Two-panel axial: CT | PSMA PET, 18F tracer. Acquired on Siemens Biograph mCT Flow 20. PET matrix 200×200, 4.1 mm in-plane voxel size.
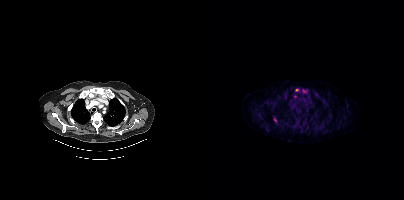
Coordinates are pixels of the whole 404×200 image, on the PET (right) panel. PSMA-avid tumor lesion bounding boxes (partial; 1 more focus not listed):
| # | x0 | y0 | x1 | y1 |
|---|---|---|---|---|
| 1 | 274 | 118 | 276 | 122 |
Small PSMA-avid foci (2 to 4 PET voxels across) near (center x, center y): (295, 96); (297, 89).